Left: CT. Right: PSMA PET, same axial level, 18F-PSMA tracer. Acquired on GE Discovery 690. PET matrix 256×256, 2.7 mm in-plane voxel size.
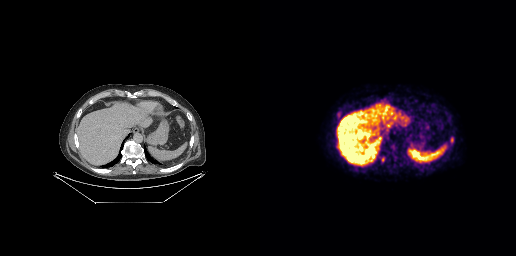
Coordinates are pixels of the whole 516×256 image, on the PET (right) panel. PSMA-avid tumor lesion bounding boxes (partial; 1 more focus not listed):
| # | x0 | y0 | x1 | y1 |
|---|---|---|---|---|
| 1 | 450 | 137 | 453 | 143 |